- Two-panel axial: CT | PSMA PET, 18F tracer
- acquired on Siemens Biograph mCT Flow 20
- slice 85 of 407
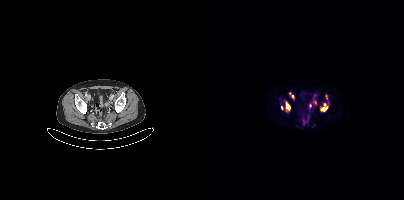
Findings: Coordinates are pixels of the whole 404×200 image, on the PET (right) panel. (showing 8 of 10 foci) PSMA-avid tumor lesion bounding boxes (x1, y1, x2, y2): x1=286 y1=102 x2=290 y2=111 | x1=320 y1=107 x2=327 y2=111 | x1=290 y1=93 x2=294 y2=99 | x1=312 y1=100 x2=316 y2=104 | x1=325 y1=95 x2=327 y2=99. Small PSMA-avid foci (2 to 4 PET voxels across) near (center x, center y): (324, 104) | (310, 105) | (281, 108).